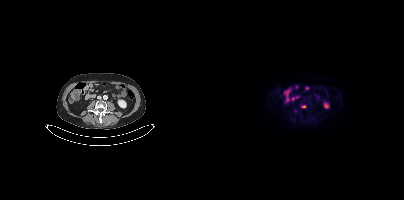
Left: CT. Right: PSMA PET, same axial level, 18F tracer.
Coordinates are pixels of the whole 404×200 image, on the PET (right) panel. PSMA-avid tumor lesion bounding boxes:
| # | x0 | y0 | x1 | y1 |
|---|---|---|---|---|
| 1 | 301 | 105 | 306 | 108 |